- Paired axial CT (left) and PSMA PET (right), 18F-PSMA tracer
- acquired on Siemens Biograph mCT Flow 20
- PET matrix 200×200, 4.1 mm in-plane voxel size
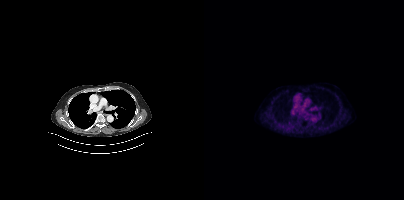
Findings: No tumor lesions annotated on this slice.